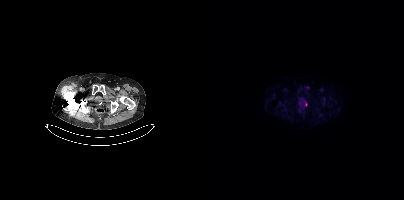
Two-panel axial: CT | PSMA PET, [18F]PSMA-1007 tracer. PET matrix 200×200, 4.1 mm in-plane voxel size.
Coordinates are pixels of the whole 404×200 image, on the PET (right) panel. PSMA-avid tumor lesion bounding boxes:
| # | x0 | y0 | x1 | y1 |
|---|---|---|---|---|
| 1 | 305 | 102 | 307 | 106 |